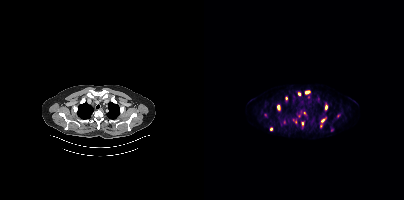
{"modality":"PSMA PET/CT","view":"axial","tracer":"18F-PSMA","image_size":[404,200],"boxes_on":"pet_panel","coord_format":"x0,y0,x1,y1","partial":true,"lesion_bboxes":[[321,117,326,122],[305,91,309,94],[325,104,327,109],[277,105,279,109]],"small_foci_centers":[[299,94],[321,126],[271,129],[286,98],[302,123]]}